Left: CT. Right: PSMA PET, same axial level, [18F]PSMA-1007 tracer. PET matrix 200×200, 4.1 mm in-plane voxel size.
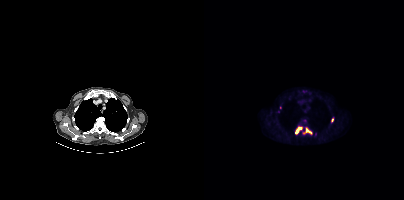
Coordinates are pixels of the whole 404×200 image, on the PET (right) panel. PSMA-avid tumor lesion bounding boxes (x0, y0)-(x1, y1): (295, 126)-(302, 133); (303, 127)-(312, 134). Small PSMA-avid foci (2 to 4 PET voxels across) near (center x, center y): (332, 120); (280, 107).